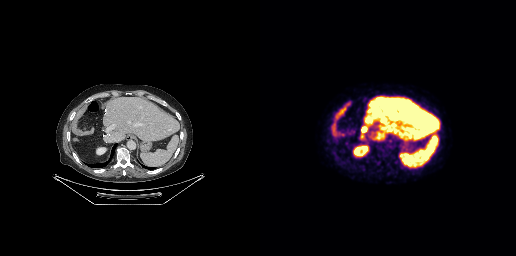
Negative for PSMA-avid disease on this slice.